Technique: Two-panel axial: CT | PSMA PET, [18F]PSMA-1007 tracer.
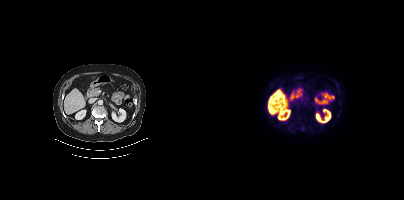
Findings: Coordinates are pixels of the whole 404×200 image, on the PET (right) panel. PSMA-avid tumor lesion bounding box (x0,y0,x1,y1): [301,124,305,128]. Small PSMA-avid focus (2 to 4 PET voxels across) near (center x, center y): (339, 103).